redaction: privacy mask over head | modality: PSMA PET/CT | tracer: 18F | view: axial | PET matrix: 200×200
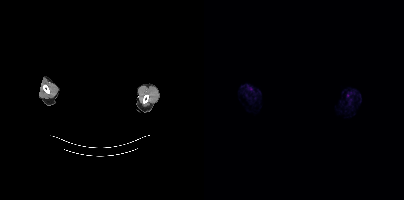
No PSMA-avid tumor lesions on this slice.